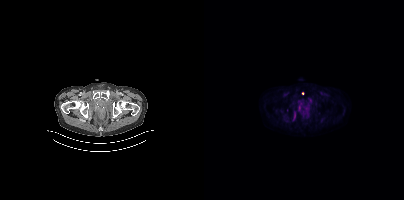
{"modality":"PSMA PET/CT","view":"axial","tracer":"18F","image_size":[404,200],"boxes_on":"pet_panel","coord_format":"x0,y0,x1,y1","partial":true,"lesion_bboxes":[[293,114,295,118]]}